modality: PSMA PET/CT | tracer: [18F]PSMA-1007 | view: axial
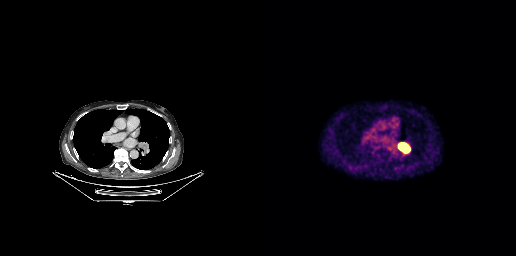
Coordinates are pixels of the whole 516×256 image, on the PET (right) panel. PSMA-avid tumor lesion bounding box (x0, y0)-(x1, y1): (397, 142)-(410, 153).